Paired axial CT (left) and PSMA PET (right), 18F tracer.
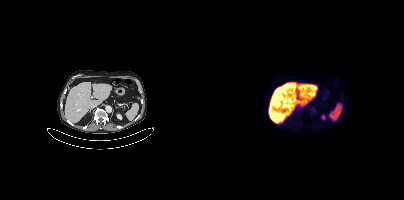
Negative for PSMA-avid disease on this slice.